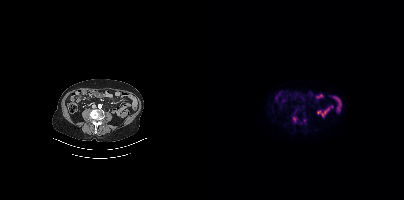
Coordinates are pixels of the whole 404×200 image, on the PET (right) panel. PSMA-avid tumor lesion bounding box (x0,y0,x1,y1): [293,117,296,122]. Small PSMA-avid focus (2 to 4 PET voxels across) near (center x, center y): (304, 120).